- Two-panel axial: CT | PSMA PET, 18F tracer
- acquired on Siemens Biograph mCT Flow 20
- PET matrix 200×200, 4.1 mm in-plane voxel size
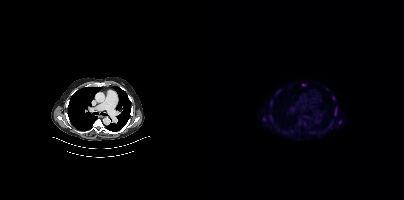
Findings: Coordinates are pixels of the whole 404×200 image, on the PET (right) panel. (showing 13 of 14 foci) PSMA-avid tumor lesion bounding boxes (x0, y0)-(x1, y1): (334, 107)-(336, 115) | (270, 115)-(272, 121) | (290, 107)-(294, 111) | (298, 120)-(301, 124) | (270, 101)-(272, 105) | (332, 96)-(334, 100) | (304, 122)-(305, 126). Small PSMA-avid foci (2 to 4 PET voxels across) near (center x, center y): (303, 85) | (264, 119) | (340, 122) | (278, 91) | (305, 116) | (330, 124).